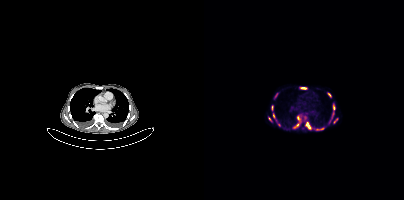
- Left: CT. Right: PSMA PET, same axial level, [68Ga]Ga-PSMA-11 tracer
- acquired on Siemens Biograph mCT Flow 20
- PET matrix 200×200, 4.1 mm in-plane voxel size
Findings: Coordinates are pixels of the whole 404×200 image, on the PET (right) panel. (showing 11 of 14 foci) PSMA-avid tumor lesion bounding boxes (x1, y1, x2, y2): x1=305 y1=122 x2=311 y2=129 | x1=301 y1=87 x2=306 y2=89 | x1=333 y1=104 x2=334 y2=109 | x1=317 y1=128 x2=323 y2=130 | x1=297 y1=116 x2=299 y2=120 | x1=294 y1=124 x2=298 y2=127 | x1=273 y1=113 x2=274 y2=117. Small PSMA-avid foci (2 to 4 PET voxels across) near (center x, center y): (279, 124) | (329, 94) | (275, 96) | (269, 118).